Left: CT. Right: PSMA PET, same axial level, 18F-PSMA tracer. Slice position z = -830 mm.
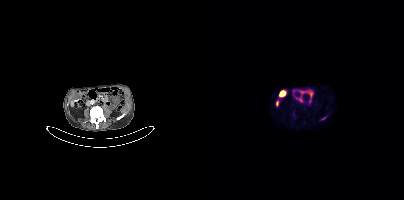
Coordinates are pixels of the whole 404×200 image, on the PET (right) panel. PSMA-avid tumor lesion bounding boxes:
| # | x0 | y0 | x1 | y1 |
|---|---|---|---|---|
| 1 | 322 | 117 | 326 | 119 |